The head region is masked for de-identification. Two-panel axial: CT | PSMA PET, [68Ga]Ga-PSMA-11 tracer. Acquired on Siemens Biograph 64-4R TruePoint.
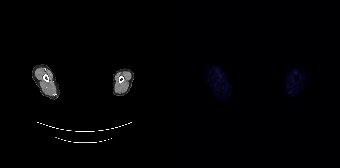
Negative for PSMA-avid disease on this slice.